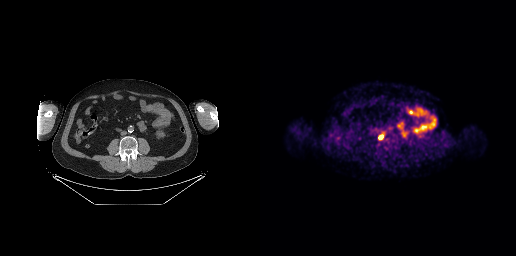
modality: PSMA PET/CT | tracer: [18F]PSMA-1007 | view: axial
Coordinates are pixels of the whole 516×256 image, on the PET (right) panel. PSMA-avid tumor lesion bounding box (x0, y0)-(x1, y1): (378, 134)-(383, 139).